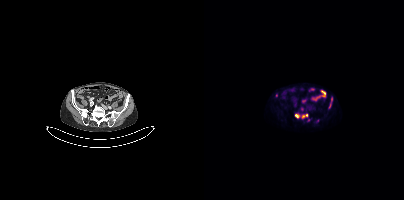
Coordinates are pixels of the whole 404×200 image, on the PET (right) panel. PSMA-avid tumor lesion bounding box (x1, y1, x2, y2): x1=302 y1=114 x2=307 y2=117. Small PSMA-avid foci (2 to 4 PET voxels across) near (center x, center y): (296, 115) | (329, 105) | (276, 95) | (331, 98).